Left: CT. Right: PSMA PET, same axial level, 18F tracer. PET matrix 200×200, 4.1 mm in-plane voxel size.
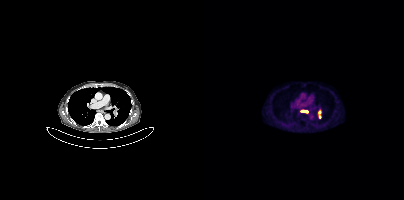
Coordinates are pixels of the whole 404×200 image, on the PET (right) panel. PSMA-avid tumor lesion bounding boxes:
| # | x0 | y0 | x1 | y1 |
|---|---|---|---|---|
| 1 | 300 | 109 | 308 | 113 |
| 2 | 318 | 110 | 321 | 118 |